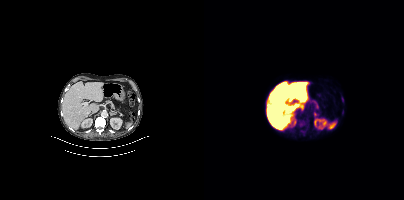
Left: CT. Right: PSMA PET, same axial level, 18F tracer. Acquired on Siemens Biograph mCT Flow 20. Slice 230 of 427. PET matrix 200×200, 4.1 mm in-plane voxel size.
Coordinates are pixels of the whole 404×200 image, on the PET (right) panel. PSMA-avid tumor lesion bounding boxes (partial; 1 more focus not listed):
| # | x0 | y0 | x1 | y1 |
|---|---|---|---|---|
| 1 | 341 | 96 | 344 | 103 |
Small PSMA-avid focus (2 to 4 PET voxels across) near (center x, center y): (301, 124).